modality: PSMA PET/CT | tracer: [18F]PSMA-1007 | view: axial | PET matrix: 200×200
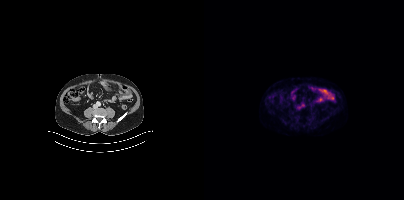
Negative for PSMA-avid disease on this slice.